Paired axial CT (left) and PSMA PET (right), 18F tracer. Slice position z = 254 mm. PET matrix 200×200, 4.1 mm in-plane voxel size.
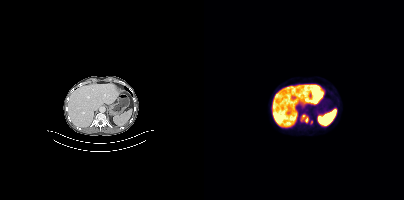
Coordinates are pixels of the whole 404×200 image, on the PET (right) panel. PSMA-avid tumor lesion bounding boxes:
| # | x0 | y0 | x1 | y1 |
|---|---|---|---|---|
| 1 | 300 | 114 | 308 | 123 |
Small PSMA-avid focus (2 to 4 PET voxels across) near (center x, center y): (311, 122).